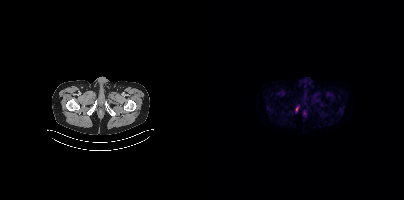
Coordinates are pixels of the whole 404×200 image, on the PET (right) panel. Small PSMA-avid focus (2 to 4 PET voxels across) near (center x, center y): (296, 108).